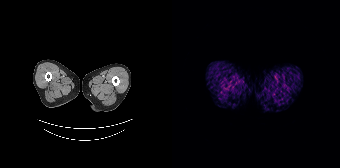
No PSMA-avid tumor lesions on this slice.
modality: PSMA PET/CT | tracer: 68Ga | view: axial